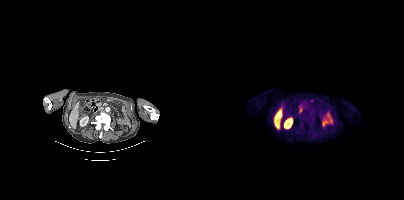
Left: CT. Right: PSMA PET, same axial level, 18F-PSMA tracer. PET matrix 200×200, 4.1 mm in-plane voxel size. Negative for PSMA-avid disease on this slice.